modality: PSMA PET/CT | tracer: 18F | view: axial | deidentification: head region blacked out before release
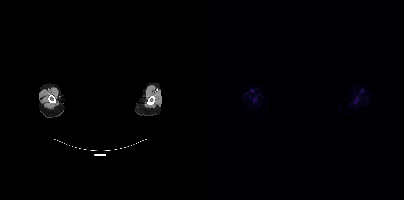
Coordinates are pixels of the whole 404×200 image, on the PET (right) panel. PSMA-avid tumor lesion bounding box (x0, y0)-(x1, y1): (252, 98)-(256, 102). Small PSMA-avid focus (2 to 4 PET voxels across) near (center x, center y): (355, 103).